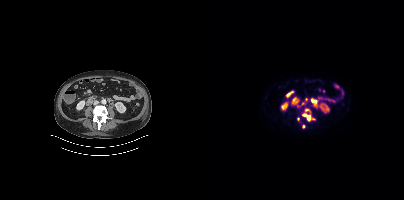
Coordinates are pixels of the whole 404×200 image, on the PET (right) panel. (showing 3 of 4 foci) PSMA-avid tumor lesion bounding box (x0, y0)-(x1, y1): (303, 114)-(310, 120). Small PSMA-avid foci (2 to 4 PET voxels across) near (center x, center y): (303, 126) | (306, 109).